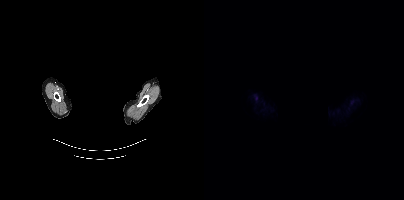
Findings: This slice has no annotated PSMA-avid lesion.
- Left: CT. Right: PSMA PET, same axial level, 18F tracer
- slice position z = -370 mm
- privacy masking over the head, with the pixels inside a rectangle set to black